modality: PSMA PET/CT | tracer: [68Ga]Ga-PSMA-11 | view: axial | PET matrix: 256×256
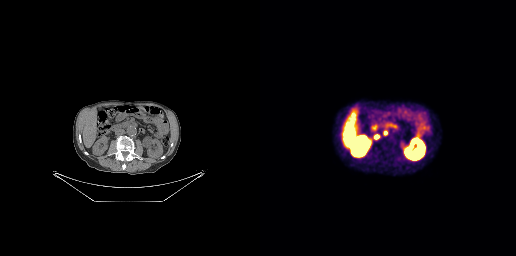
Coordinates are pixels of the whole 516×256 image, on the PET (right) panel. PSMA-avid tumor lesion bounding box (x0, y0)-(x1, y1): (375, 135)-(379, 138). Small PSMA-avid focus (2 to 4 PET voxels across) near (center x, center y): (385, 133).